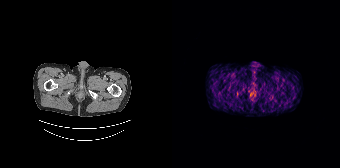
No tumor lesions annotated on this slice.